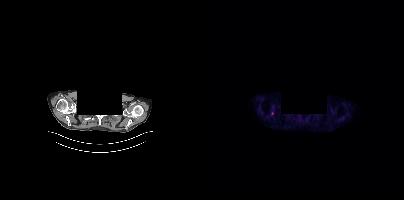
de-identification: face masked with black rectangle | modality: PSMA PET/CT | tracer: 18F-PSMA | view: axial
Coordinates are pixels of the whole 404×200 image, on the PET (right) panel. Small PSMA-avid focus (2 to 4 PET voxels across) near (center x, center y): (272, 113).